- facial anatomy redacted by setting a rectangular region of the head to black
- Two-panel axial: CT | PSMA PET, 18F tracer
- slice 376 of 417
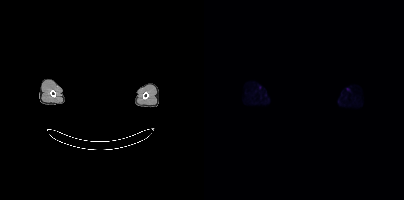
Findings: No PSMA-avid tumor lesions on this slice.